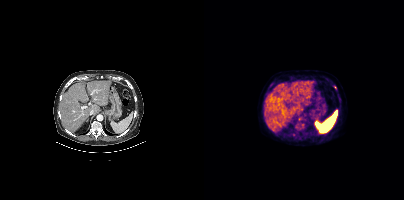
- Paired axial CT (left) and PSMA PET (right), [18F]PSMA-1007 tracer
- slice 260 of 448
- PET matrix 200×200, 4.1 mm in-plane voxel size
Findings: Coordinates are pixels of the whole 404×200 image, on the PET (right) panel. (showing 4 of 5 foci) Small PSMA-avid foci (2 to 4 PET voxels across) near (center x, center y): (293, 134); (299, 118); (302, 124); (271, 84).